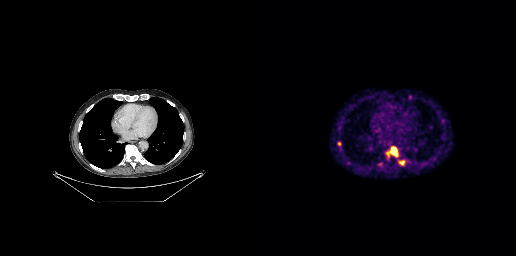
Left: CT. Right: PSMA PET, same axial level, 68Ga-PSMA tracer. Slice position z = -521 mm. PET matrix 256×256, 2.7 mm in-plane voxel size. Coordinates are pixels of the whole 516×256 image, on the PET (right) panel. PSMA-avid tumor lesion bounding boxes (x0, y0)-(x1, y1): (392, 147)-(397, 156) / (386, 151)-(391, 157) / (399, 161)-(404, 164) / (337, 142)-(341, 145). Small PSMA-avid focus (2 to 4 PET voxels across) near (center x, center y): (347, 162).